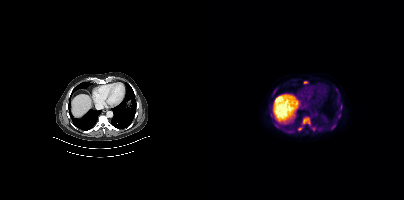
Left: CT. Right: PSMA PET, same axial level, 18F tracer. Slice position z = -1136 mm.
Coordinates are pixels of the whole 404×200 image, on the PET (right) panel. PSMA-avid tumor lesion bounding boxes (partial; 1 more focus not listed):
| # | x0 | y0 | x1 | y1 |
|---|---|---|---|---|
| 1 | 302 | 117 | 310 | 124 |
| 2 | 311 | 126 | 316 | 131 |
| 3 | 272 | 89 | 276 | 95 |
| 4 | 331 | 123 | 335 | 129 |
| 5 | 297 | 127 | 301 | 130 |
| 6 | 338 | 113 | 340 | 118 |
Small PSMA-avid foci (2 to 4 PET voxels across) near (center x, center y): (305, 82); (341, 105); (340, 109); (286, 131).